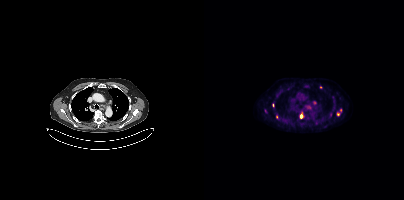
Coordinates are pixels of the whole 404×200 image, on the PET (right) panel. (showing 6 of 8 foci) PSMA-avid tumor lesion bounding box (x1, y1, x2, y2): x1=300 y1=114 x2=302 y2=118. Small PSMA-avid foci (2 to 4 PET voxels across) near (center x, center y): (313, 102) / (265, 110) / (338, 114) / (276, 117) / (340, 110).